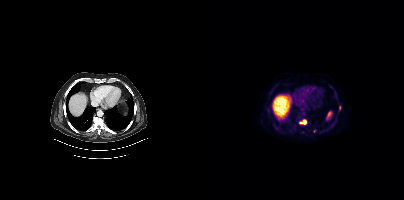
Two-panel axial: CT | PSMA PET, 18F tracer. PET matrix 200×200, 4.1 mm in-plane voxel size.
Coordinates are pixels of the whole 404×200 image, on the PET (right) panel. PSMA-avid tumor lesion bounding boxes (partial; 1 more focus not listed):
| # | x0 | y0 | x1 | y1 |
|---|---|---|---|---|
| 1 | 299 | 119 | 306 | 124 |
Small PSMA-avid foci (2 to 4 PET voxels across) near (center x, center y): (303, 132); (339, 107); (314, 131).